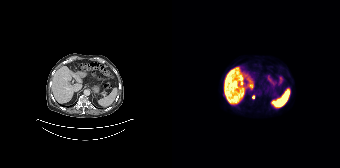
modality: PSMA PET/CT | tracer: 18F | view: axial | PET matrix: 168×168
Coordinates are pixels of the whole 340×168 image, on the PET (right) panel. Small PSMA-avid focus (2 to 4 PET voxels across) near (center x, center y): (253, 97).